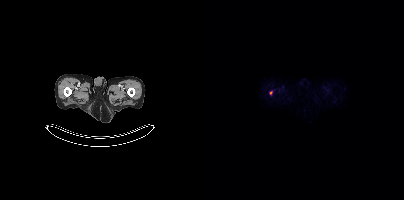
- Paired axial CT (left) and PSMA PET (right), 18F tracer
- PET matrix 200×200, 4.1 mm in-plane voxel size
Findings: Coordinates are pixels of the whole 404×200 image, on the PET (right) panel. Small PSMA-avid focus (2 to 4 PET voxels across) near (center x, center y): (270, 93).